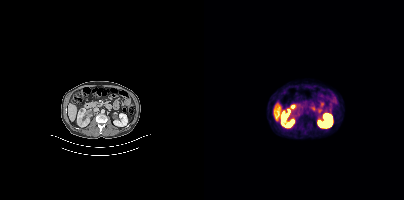
No PSMA-avid tumor lesions on this slice.